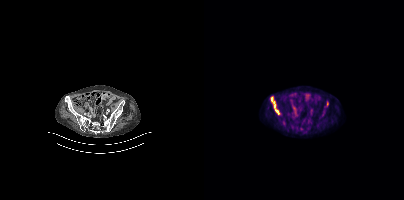
Coordinates are pixels of the whole 404×200 image, on the PET (right) panel. PSMA-avid tumor lesion bounding box (x1, y1, x2, y2): x1=271 y1=98 x2=278 y2=114. Small PSMA-avid focus (2 to 4 PET voxels across) near (center x, center y): (301, 128).